Technique: Paired axial CT (left) and PSMA PET (right), 18F tracer. acquired on GE Discovery 690.
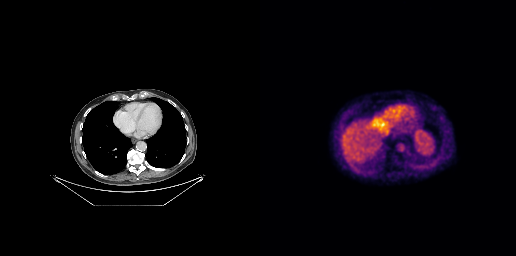
Findings: This slice has no annotated PSMA-avid lesion.